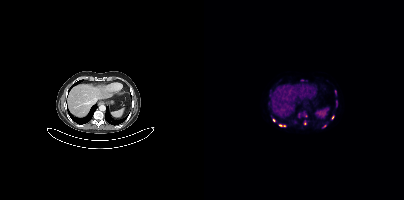
Technique: Two-panel axial: CT | PSMA PET, 68Ga-PSMA tracer.
Findings: Coordinates are pixels of the whole 404×200 image, on the PET (right) panel. (showing 7 of 8 foci) PSMA-avid tumor lesion bounding boxes (x0,y0,x1,y1): [279,124,284,126]; [335,90,336,94]; [336,102,337,106]. Small PSMA-avid foci (2 to 4 PET voxels across) near (center x, center y): (333, 117); (274, 120); (304, 123); (324, 126).